- Paired axial CT (left) and PSMA PET (right), 18F tracer
- acquired on Siemens Biograph mCT Flow 20
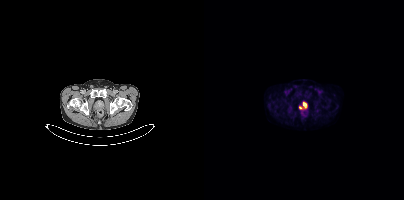
Findings: Coordinates are pixels of the whole 404×200 image, on the PET (right) panel. PSMA-avid tumor lesion bounding box (x0,y0,x1,y1): [299,102,307,109].